Technique: Two-panel axial: CT | PSMA PET, [18F]PSMA-1007 tracer.
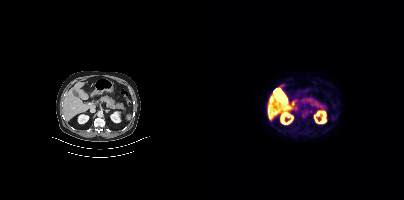
Findings: No tumor lesions annotated on this slice.